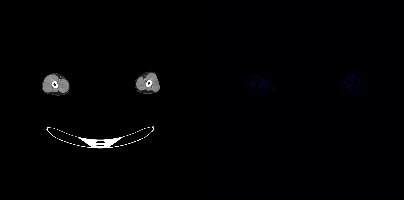
Technique: Two-panel axial: CT | PSMA PET, [18F]PSMA-1007 tracer. PET matrix 200×200, 4.1 mm in-plane voxel size.
Note: An anonymization step blacked out a rectangle over the head in this scan.
Findings: This slice has no annotated PSMA-avid lesion.